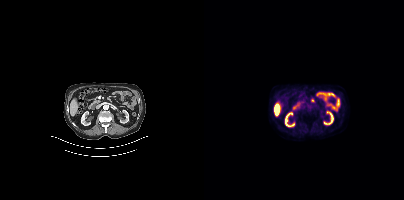
{"modality":"PSMA PET/CT","view":"axial","tracer":"18F","image_size":[404,200],"boxes_on":"pet_panel","coord_format":"x0,y0,x1,y1","psma_avid_lesions":false}